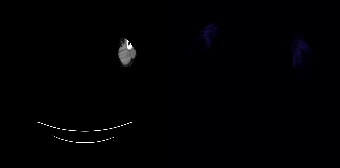
modality: PSMA PET/CT | tracer: 68Ga | view: axial | de-identification: rectangular block over head set to black
Negative for PSMA-avid disease on this slice.